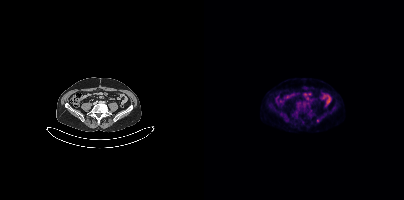
Coordinates are pixels of the whole 404×200 image, on the PET (right) panel. Small PSMA-avid focus (2 to 4 PET voxels across) near (center x, center y): (317, 120).